Paired axial CT (left) and PSMA PET (right), 18F-PSMA tracer. Slice 71 of 405. PET matrix 200×200, 4.1 mm in-plane voxel size.
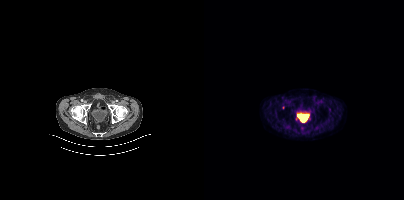
Coordinates are pixels of the whole 404×200 image, on the PET (right) panel. Small PSMA-avid focus (2 to 4 PET voxels across) near (center x, center y): (283, 107).